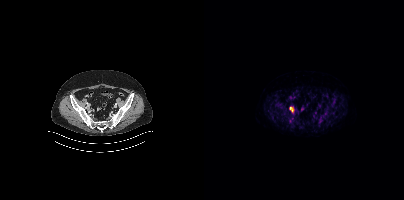
Coordinates are pixels of the whole 404×200 image, on the PET (right) panel. PSMA-avid tumor lesion bounding box (x0,y0,x1,y1): [290,107,293,111].